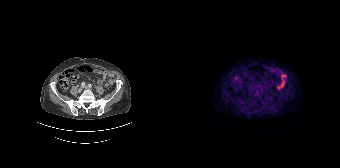
Paired axial CT (left) and PSMA PET (right), 68Ga-PSMA tracer. No tumor lesions annotated on this slice.